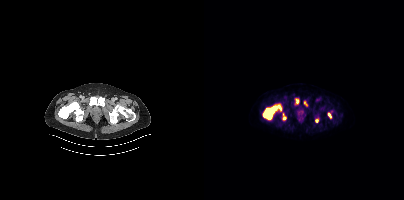
Coordinates are pixels of the whole 404×200 image, on the PET (right) panel. PSMA-avid tumor lesion bounding boxes (x0, y0)-(x1, y1): (263, 105)-(281, 119); (283, 113)-(286, 120); (328, 113)-(331, 117). Small PSMA-avid foci (2 to 4 PET voxels across) near (center x, center y): (297, 101); (305, 103); (316, 121).